- Left: CT. Right: PSMA PET, same axial level, [18F]PSMA-1007 tracer
- slice 97 of 263
- PET matrix 256×256, 2.7 mm in-plane voxel size
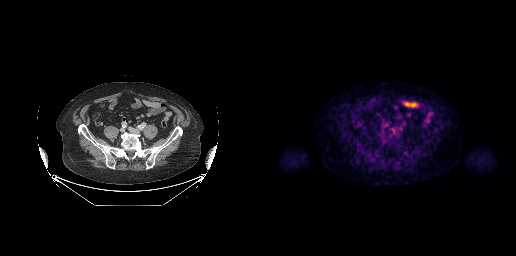
Findings: Only PSMA-avid lesion pieces thinner than 2 PET voxels on this slice (not listed).